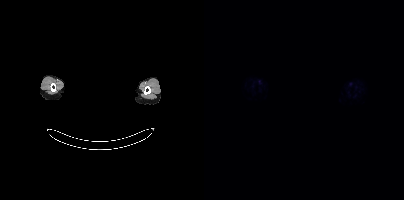
This slice has no annotated PSMA-avid lesion.
redaction: rectangular block over head set to black | modality: PSMA PET/CT | tracer: 18F-PSMA | view: axial | PET matrix: 200×200